Two-panel axial: CT | PSMA PET, 68Ga tracer.
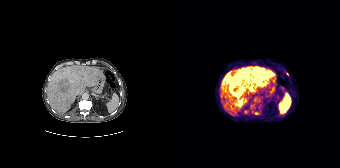
Coordinates are pixels of the whole 340×168 image, on the PET (right) panel. PSMA-avid tumor lesion bounding boxes (x0,y0,x1,y1): [225,67,272,95]; [238,99,244,105]; [248,85,253,90]; [253,112,259,114]. Small PSMA-avid focus (2 to 4 PET voxels across) near (center x, center y): (287, 73).